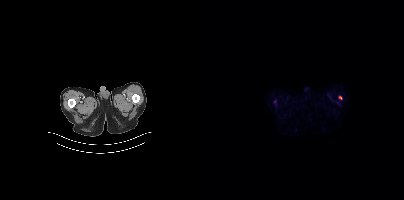
Coordinates are pixels of the whole 404×200 image, on the PET (right) panel. Small PSMA-avid focus (2 to 4 PET voxels across) near (center x, center y): (340, 97).